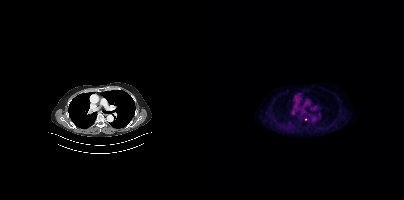
Only PSMA-avid lesion pieces thinner than 2 PET voxels on this slice (not listed). Paired axial CT (left) and PSMA PET (right), [18F]PSMA-1007 tracer. PET matrix 200×200, 4.1 mm in-plane voxel size.